Paired axial CT (left) and PSMA PET (right), 18F tracer. Acquired on Siemens Biograph mCT Flow 20. Slice 404 of 433. A rectangle over the head was blacked out to remove identifiable facial features.
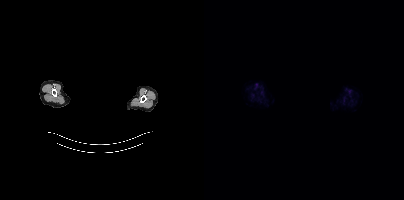
No tumor lesions annotated on this slice.